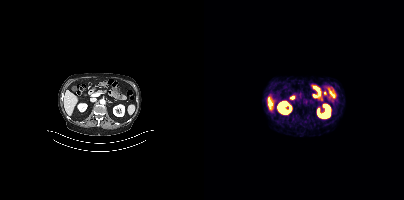
{"image_size":[404,200],"boxes_on":"pet_panel","coord_format":"x0,y0,x1,y1","psma_avid_lesions":false,"modality":"PSMA PET/CT","view":"axial","tracer":"68Ga"}